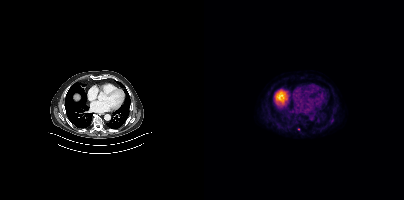
Two-panel axial: CT | PSMA PET, [18F]PSMA-1007 tracer. PET matrix 200×200, 4.1 mm in-plane voxel size. Coordinates are pixels of the whole 404×200 image, on the PET (right) panel. Small PSMA-avid focus (2 to 4 PET voxels across) near (center x, center y): (298, 129).